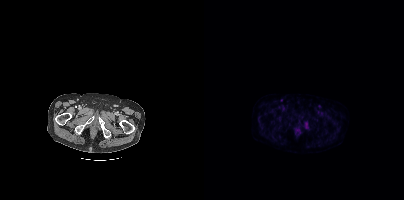
- Two-panel axial: CT | PSMA PET, [18F]PSMA-1007 tracer
- acquired on Siemens Biograph mCT Flow 20
- slice 51 of 431
- PET matrix 200×200, 4.1 mm in-plane voxel size
Findings: No PSMA-avid tumor lesions on this slice.